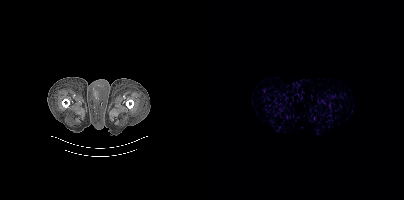
{"modality":"PSMA PET/CT","view":"axial","tracer":"18F-PSMA","image_size":[404,200],"boxes_on":"pet_panel","coord_format":"x0,y0,x1,y1","psma_avid_lesions":false}